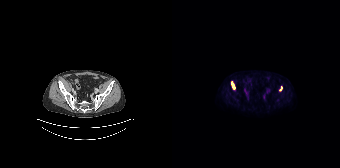
Findings: Coordinates are pixels of the whole 340×168 image, on the PET (right) panel. PSMA-avid tumor lesion bounding boxes (x1, y1, x2, y2): x1=231 y1=81 x2=235 y2=89 | x1=279 y1=86 x2=282 y2=90.
- Two-panel axial: CT | PSMA PET, [18F]PSMA-1007 tracer
- acquired on Siemens Biograph 64-4R TruePoint
- slice position z = -1228 mm
- PET matrix 168×168, 4.1 mm in-plane voxel size